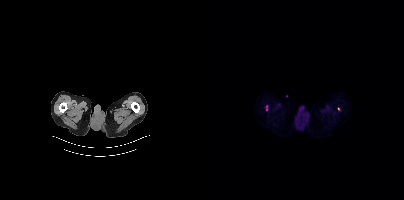
Findings: Coordinates are pixels of the whole 404×200 image, on the PET (right) panel. PSMA-avid tumor lesion bounding box (x0,y0,x1,y1): [266,105,267,110]. Small PSMA-avid focus (2 to 4 PET voxels across) near (center x, center y): (338, 109).
Technique: Paired axial CT (left) and PSMA PET (right), 18F-PSMA tracer. slice 52 of 466.